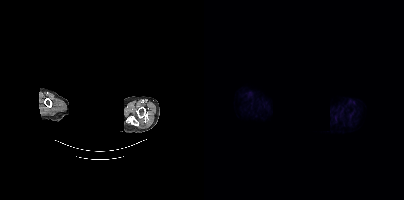
{"image_size":[404,200],"boxes_on":"pet_panel","coord_format":"x0,y0,x1,y1","psma_avid_lesions":false,"deidentification":"head region blacked out before release","modality":"PSMA PET/CT","view":"axial","tracer":"18F-PSMA"}